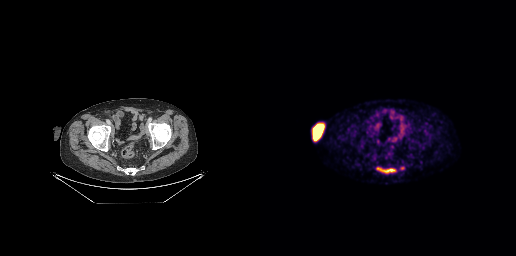
Paired axial CT (left) and PSMA PET (right), [18F]PSMA-1007 tracer. PET matrix 256×256, 2.7 mm in-plane voxel size. Coordinates are pixels of the whole 516×256 image, on the PET (right) panel. (showing 1 of 2 foci) PSMA-avid tumor lesion bounding box (x1, y1, x2, y2): x1=377 y1=167 x2=395 y2=173.